modality: PSMA PET/CT | tracer: 68Ga | view: axial | deidentification: facial region redacted
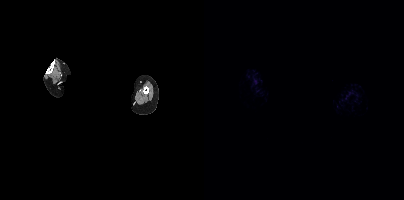
No PSMA-avid tumor lesions on this slice.